Technique: Two-panel axial: CT | PSMA PET, 18F tracer.
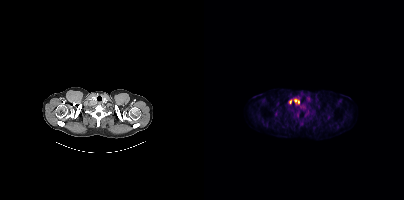
Findings: Coordinates are pixels of the whole 404×200 image, on the PET (right) panel. PSMA-avid tumor lesion bounding box (x1, y1, x2, y2): x1=294 y1=99 x2=299 y2=104. Small PSMA-avid focus (2 to 4 PET voxels across) near (center x, center y): (290, 101).